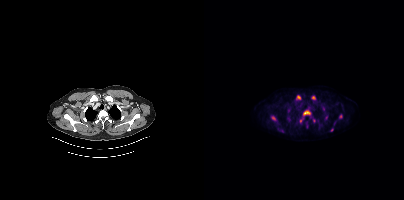
Coordinates are pixels of the whole 404×200 image, on the PET (right) panel. PSMA-avid tumor lesion bounding boxes (x1, y1, x2, y2): x1=299 y1=110 x2=311 y2=123 | x1=296 y1=95 x2=300 y2=100 | x1=271 y1=116 x2=275 y2=120 | x1=306 y1=122 x2=307 y2=127. Small PSMA-avid foci (2 to 4 PET voxels across) near (center x, center y): (313, 97) | (281, 130) | (332, 129) | (325, 118) | (340, 116) | (313, 120). Paired axial CT (left) and PSMA PET (right), [18F]PSMA-1007 tracer. PET matrix 200×200, 4.1 mm in-plane voxel size.